Two-panel axial: CT | PSMA PET, [18F]PSMA-1007 tracer. PET matrix 200×200, 4.1 mm in-plane voxel size.
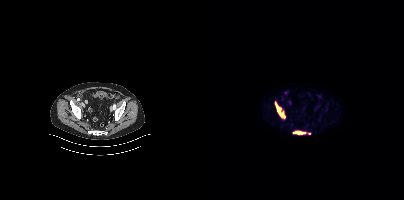
Coordinates are pixels of the whole 404×200 image, on the PET (right) panel. PSMA-avid tumor lesion bounding boxes (x1, y1, x2, y2): x1=275 y1=102 x2=285 y2=118 / x1=293 y1=131 x2=305 y2=134. Small PSMA-avid focus (2 to 4 PET voxels across) near (center x, center y): (309, 133).